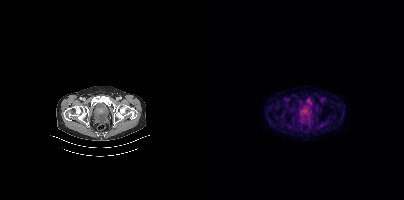
modality: PSMA PET/CT | tracer: 18F | view: axial | PET matrix: 200×200
Coordinates are pixels of the whole 404×200 image, on the PET (right) panel. Small PSMA-avid focus (2 to 4 PET voxels across) near (center x, center y): (305, 112).